Two-panel axial: CT | PSMA PET, 68Ga-PSMA tracer. Acquired on Siemens Biograph mCT Flow 20. PET matrix 200×200, 4.1 mm in-plane voxel size.
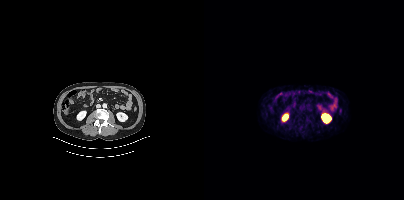
Negative for PSMA-avid disease on this slice.